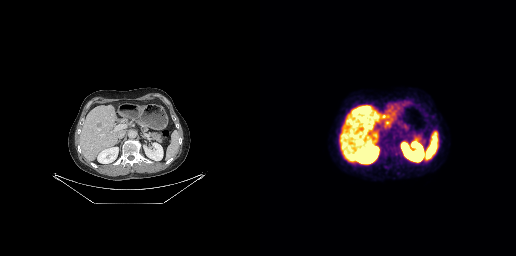
This slice has no annotated PSMA-avid lesion.
modality: PSMA PET/CT | tracer: 18F | view: axial